Paired axial CT (left) and PSMA PET (right), [18F]PSMA-1007 tracer. Acquired on Siemens Biograph mCT Flow 20. Slice 79 of 381.
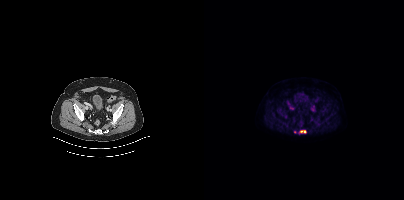
Coordinates are pixels of the whole 404×200 image, on the PET (right) panel. PSMA-avid tumor lesion bounding boxes (partial; 1 more focus not listed):
| # | x0 | y0 | x1 | y1 |
|---|---|---|---|---|
| 1 | 300 | 130 | 306 | 133 |